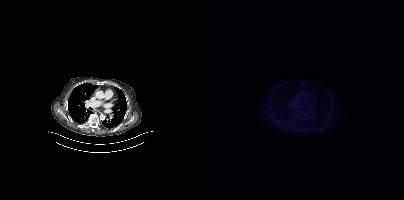
modality: PSMA PET/CT | tracer: 18F-PSMA | view: axial | PET matrix: 200×200
No PSMA-avid tumor lesions on this slice.